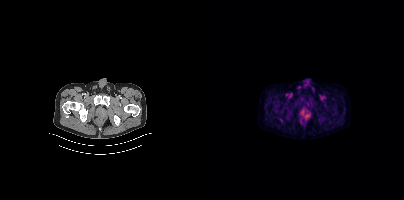
Coordinates are pixels of the whole 404×200 image, on the PET (right) panel. PSMA-avid tumor lesion bounding box (x0,y0,x1,y1): [300,110,308,117].